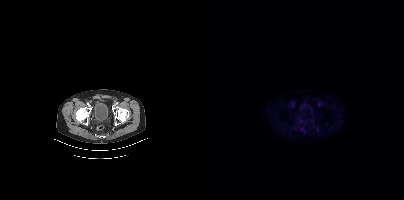
- Two-panel axial: CT | PSMA PET, 18F-PSMA tracer
- PET matrix 200×200, 4.1 mm in-plane voxel size
Findings: Only PSMA-avid lesion pieces thinner than 2 PET voxels on this slice (not listed).